- Two-panel axial: CT | PSMA PET, 18F tracer
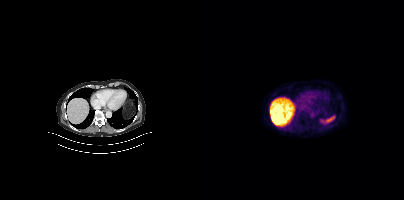
Findings: No PSMA-avid tumor lesions on this slice.